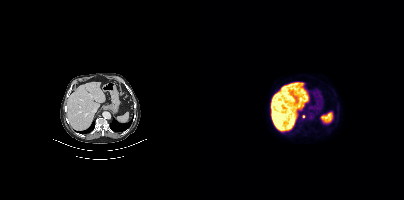
Coordinates are pixels of the whole 404×200 image, on the PET (right) panel. Small PSMA-avid focus (2 to 4 PET voxels across) near (center x, center y): (303, 116).